- Left: CT. Right: PSMA PET, same axial level, [18F]PSMA-1007 tracer
- slice position z = -578 mm
- PET matrix 200×200, 4.1 mm in-plane voxel size
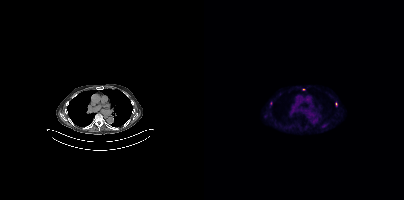
Findings: Coordinates are pixels of the whole 404×200 image, on the PET (right) panel. (showing 2 of 3 foci) PSMA-avid tumor lesion bounding box (x0,y0,x1,y1): [335,102,337,106]. Small PSMA-avid focus (2 to 4 PET voxels across) near (center x, center y): (303, 89).